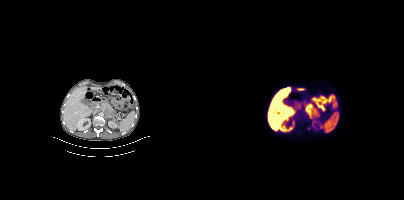
Left: CT. Right: PSMA PET, same axial level, 18F tracer. Slice position z = -1270 mm. PET matrix 200×200, 4.1 mm in-plane voxel size. Coordinates are pixels of the whole 404×200 image, on the PET (right) panel. PSMA-avid tumor lesion bounding box (x1, y1, x2, y2): x1=305 y1=104 x2=318 y2=118. Small PSMA-avid focus (2 to 4 PET voxels across) near (center x, center y): (308, 127).